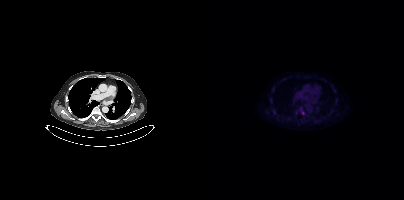
{"modality":"PSMA PET/CT","view":"axial","tracer":"18F-PSMA","image_size":[404,200],"boxes_on":"pet_panel","coord_format":"x0,y0,x1,y1","lesion_bboxes":[],"small_foci_centers":[[302,112]]}